Technique: Two-panel axial: CT | PSMA PET, 68Ga tracer. acquired on GE Discovery 690. slice position z = -808 mm.
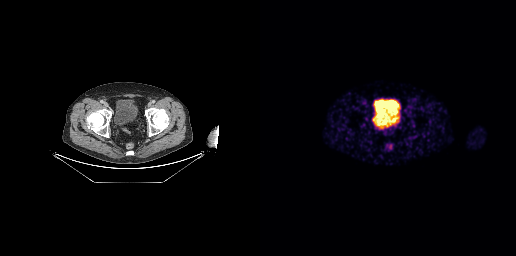
Findings: This slice has no annotated PSMA-avid lesion.